modality: PSMA PET/CT | tracer: 68Ga | view: axial
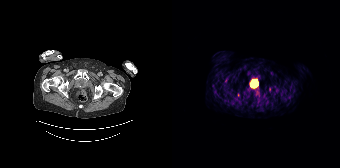
Only PSMA-avid lesion pieces thinner than 2 PET voxels on this slice (not listed).